modality: PSMA PET/CT | tracer: 18F-PSMA | view: axial | PET matrix: 200×200
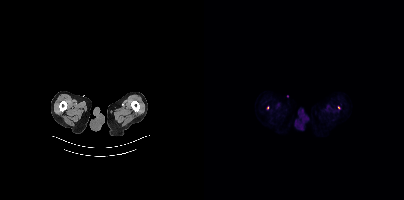
Coordinates are pixels of the whole 404×200 image, on the PET (right) panel. Small PSMA-avid foci (2 to 4 PET voxels across) near (center x, center y): (267, 107) | (338, 107).